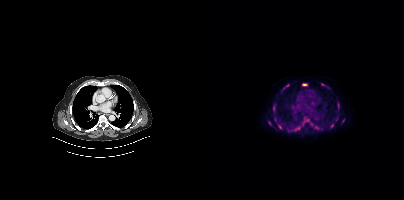
Coordinates are pixels of the whole 404×200 image, on the PET (right) panel. PSMA-avid tumor lesion bounding boxes (x0,y0,x1,y1): [311,125,319,129], [337,102,339,111], [273,105,275,111], [302,83,307,86], [330,123,333,128], [278,124,282,129], [283,84,289,89], [295,127,299,130], [305,119,309,121], [321,83,326,86], [336,117,337,121]. Small PSMA-avid foci (2 to 4 PET voxels across) near (center x, center y): (275, 118), (269, 122), (303, 125), (343, 120).